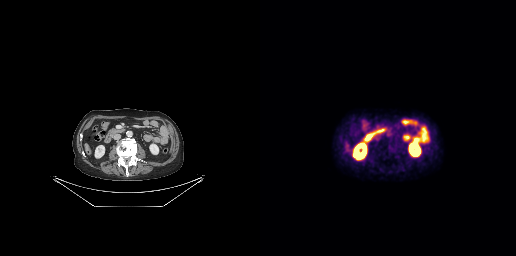
No tumor lesions annotated on this slice.